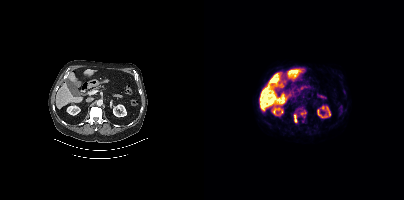
Coordinates are pixels of the whole 404×200 image, on the PET (right) panel. (showing 2 of 3 foci) PSMA-avid tumor lesion bounding boxes (x1, y1, x2, y2): x1=294 y1=114 x2=297 y2=122 / x1=300 y1=110 x2=306 y2=115.